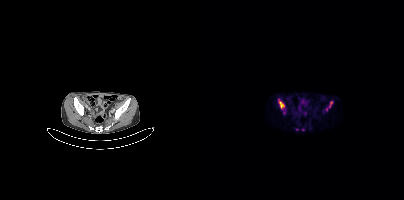
Coordinates are pixels of the whole 404×200 image, on the PET (right) panel. PSMA-avid tumor lesion bounding boxes (x0, y0)-(x1, y1): (279, 101)-(284, 108) | (329, 101)-(332, 107). Small PSMA-avid foci (2 to 4 PET voxels across) near (center x, center y): (297, 129) | (326, 109). Two-panel axial: CT | PSMA PET, [68Ga]Ga-PSMA-11 tracer. Acquired on Siemens Biograph mCT Flow 20. Slice position z = -1059 mm.